Technique: Left: CT. Right: PSMA PET, same axial level, 18F-PSMA tracer. slice position z = -1534 mm.
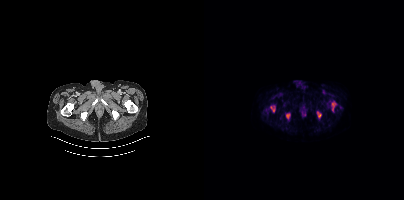
Findings: Coordinates are pixels of the whole 404×200 image, on the PET (right) panel. PSMA-avid tumor lesion bounding boxes (x1, y1, x2, y2): x1=270 y1=105 x2=275 y2=112; x1=286 y1=113 x2=290 y2=119; x1=332 y1=102 x2=335 y2=110; x1=317 y1=112 x2=321 y2=117.